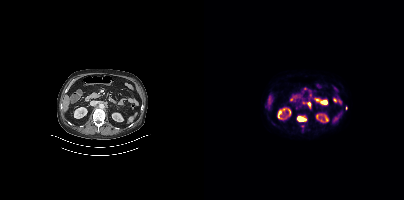
- Two-panel axial: CT | PSMA PET, 18F tracer
- slice position z = -1331 mm
Findings: Coordinates are pixels of the whole 404×200 image, on the PET (right) panel. PSMA-avid tumor lesion bounding box (x0,y0,x1,y1): [297,116,306,121]. Small PSMA-avid focus (2 to 4 PET voxels across) near (center x, center y): (309, 103).